Paired axial CT (left) and PSMA PET (right), [18F]PSMA-1007 tracer. Slice 313 of 421. PET matrix 200×200, 4.1 mm in-plane voxel size.
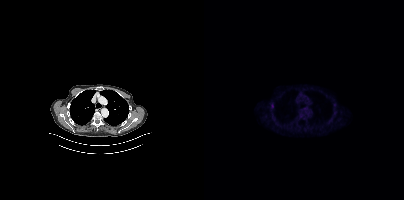
Negative for PSMA-avid disease on this slice.